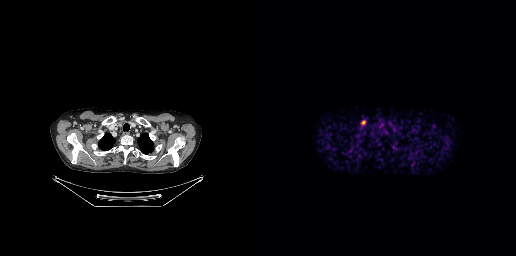
modality: PSMA PET/CT | tracer: [68Ga]Ga-PSMA-11 | view: axial | PET matrix: 256×256
Coordinates are pixels of the whole 516×256 image, on the PET (right) panel. Small PSMA-avid focus (2 to 4 PET voxels across) near (center x, center y): (363, 122).